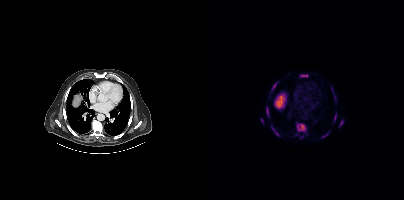
modality: PSMA PET/CT | tracer: [18F]PSMA-1007 | view: axial | PET matrix: 200×200
Coordinates are pixels of the whole 404×200 image, on the PET (right) panel. (showing 11 of 12 foci) PSMA-avid tumor lesion bounding boxes (x0, y0)-(x1, y1): (296, 123)-(306, 132) / (272, 128)-(280, 136) / (331, 87)-(336, 102) / (272, 81)-(278, 87) / (339, 120)-(343, 127) / (266, 106)-(268, 113) / (300, 74)-(307, 76) / (321, 133)-(328, 138) / (334, 113)-(336, 121). Small PSMA-avid foci (2 to 4 PET voxels across) near (center x, center y): (296, 134) / (302, 137).